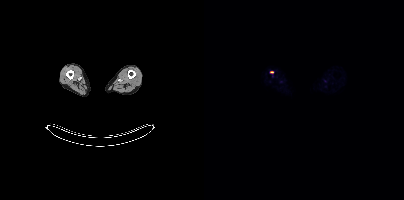
Coordinates are pixels of the whole 404×200 image, on the PET (right) panel. Small PSMA-avid focus (2 to 4 PET voxels across) near (center x, center y): (271, 72). Left: CT. Right: PSMA PET, same axial level, 18F tracer. Acquired on Siemens Biograph mCT Flow 20. Slice position z = -1253 mm.